- Two-panel axial: CT | PSMA PET, 68Ga tracer
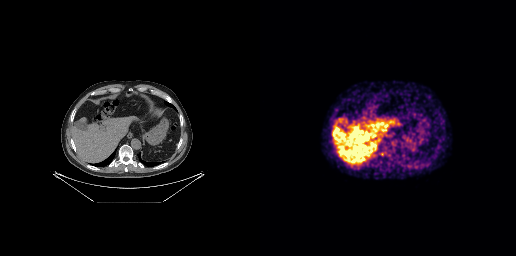
Findings: This slice has no annotated PSMA-avid lesion.